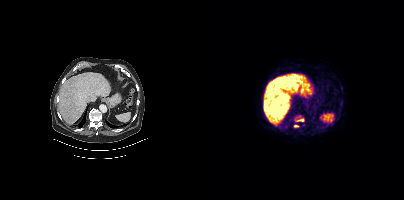
Left: CT. Right: PSMA PET, same axial level, 18F tracer. Slice position z = -575 mm. PET matrix 200×200, 4.1 mm in-plane voxel size. Coordinates are pixels of the whole 404×200 image, on the PET (right) panel. PSMA-avid tumor lesion bounding boxes (x1, y1, x2, y2): x1=296 y1=118 x2=303 y2=121 / x1=294 y1=125 x2=298 y2=127.